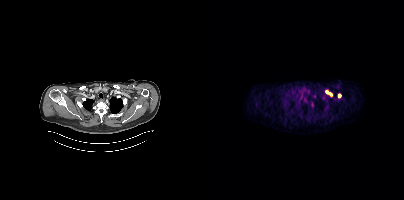
Coordinates are pixels of the whole 404×200 image, on the PET (right) panel. PSMA-avid tumor lesion bounding box (x0, y0)-(x1, y1): (325, 90)-(332, 96). Small PSMA-avid foci (2 to 4 PET voxels across) near (center x, center y): (339, 95); (323, 97).
modality: PSMA PET/CT | tracer: 68Ga-PSMA | view: axial